modality: PSMA PET/CT | tracer: [68Ga]Ga-PSMA-11 | view: axial
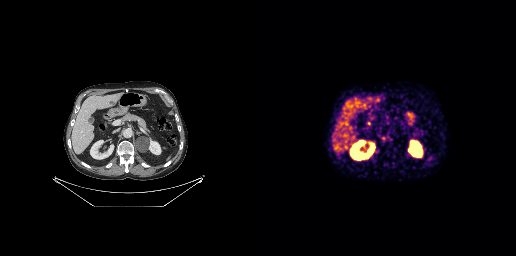
No PSMA-avid tumor lesions on this slice.